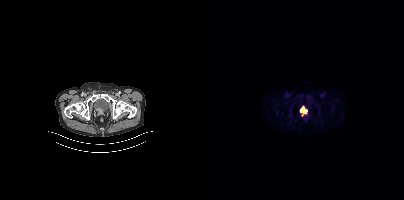
Paired axial CT (left) and PSMA PET (right), 18F tracer. Acquired on Siemens Biograph mCT Flow 20. Slice 65 of 421. PET matrix 200×200, 4.1 mm in-plane voxel size. Coordinates are pixels of the whole 404×200 image, on the PET (right) panel. PSMA-avid tumor lesion bounding box (x0,y0,x1,y1): [301,106,307,115].